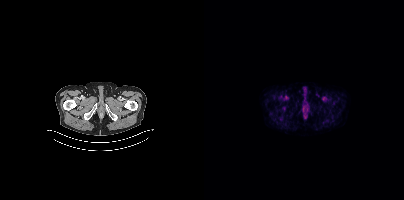
No PSMA-avid tumor lesions on this slice. Two-panel axial: CT | PSMA PET, 18F-PSMA tracer. Acquired on Siemens Biograph mCT Flow 20. PET matrix 200×200, 4.1 mm in-plane voxel size.